Technique: Two-panel axial: CT | PSMA PET, 18F-PSMA tracer. acquired on Siemens Biograph mCT Flow 20. slice position z = -186 mm.
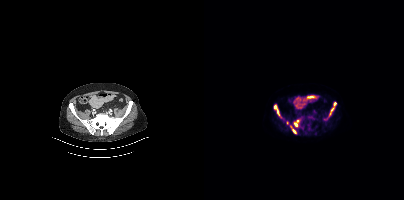
Findings: Coordinates are pixels of the whole 404×200 image, on the PET (right) panel. (showing 4 of 6 foci) PSMA-avid tumor lesion bounding boxes (x0,y0,x1,y1): [274,105,279,115] [294,120,298,126] [330,102,336,114] [292,129,296,133].